- Paired axial CT (left) and PSMA PET (right), 18F-PSMA tracer
- slice 235 of 431
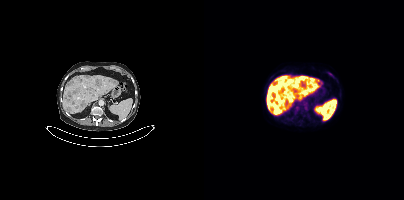
Findings: Coordinates are pixels of the whole 404×200 image, on the PET (right) panel. PSMA-avid tumor lesion bounding boxes (x0,y0,x1,y1): [270,106,279,114]; [296,76,304,83]; [269,98,275,103]; [328,73,333,76].